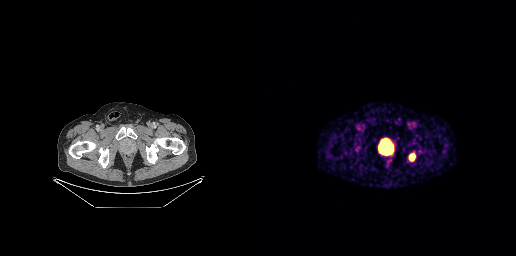
Findings: Coordinates are pixels of the whole 516×256 image, on the PET (right) panel. PSMA-avid tumor lesion bounding boxes (x0, y0)-(x1, y1): (379, 139)-(393, 155) / (409, 153)-(415, 161).
Technique: Left: CT. Right: PSMA PET, same axial level, 68Ga tracer.